- Left: CT. Right: PSMA PET, same axial level, [18F]PSMA-1007 tracer
- slice position z = -1252 mm
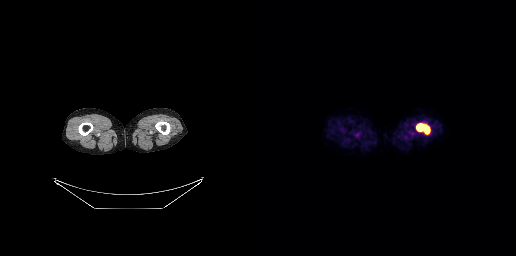
Findings: Coordinates are pixels of the whole 516×256 image, on the PET (right) panel. PSMA-avid tumor lesion bounding box (x0,y0,x1,y1): [416,123,430,134].